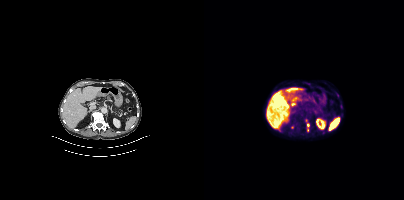
Coordinates are pixels of the whole 404×200 image, on the PET (right) panel. (showing 2 of 3 foci) Small PSMA-avid foci (2 to 4 PET voxels across) near (center x, center y): (307, 125) / (292, 127).